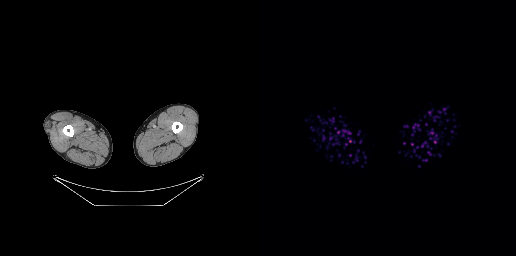
No PSMA-avid tumor lesions on this slice.